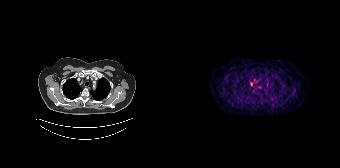
{"modality":"PSMA PET/CT","view":"axial","tracer":"[68Ga]Ga-PSMA-11","image_size":[340,168],"boxes_on":"pet_panel","coord_format":"x0,y0,x1,y1","lesion_bboxes":[],"small_foci_centers":[[251,84]]}